Left: CT. Right: PSMA PET, same axial level, 18F tracer. Acquired on Siemens Biograph mCT Flow 20. Slice position z = -1951 mm.
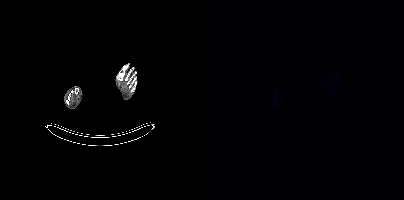
Negative for PSMA-avid disease on this slice.